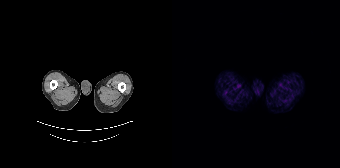
This slice has no annotated PSMA-avid lesion. Two-panel axial: CT | PSMA PET, 68Ga-PSMA tracer. PET matrix 168×168, 4.1 mm in-plane voxel size.